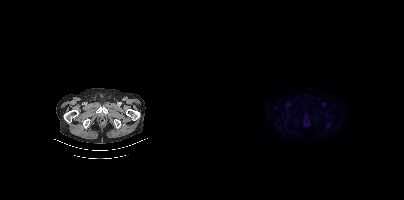
No tumor lesions annotated on this slice.
modality: PSMA PET/CT | tracer: 18F-PSMA | view: axial